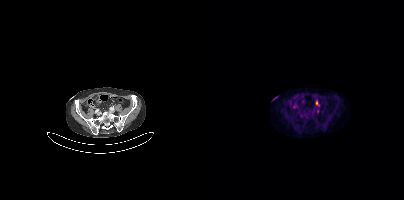
Coordinates are pixels of the whole 404×200 image, on the PET (right) panel. PSMA-avid tumor lesion bounding box (x0,y0,x1,y1): [316,101,319,105].